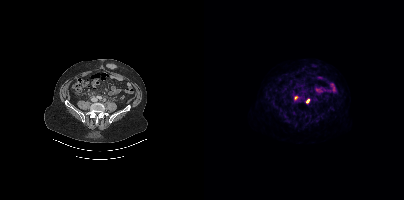
{"modality":"PSMA PET/CT","view":"axial","tracer":"18F-PSMA","image_size":[404,200],"boxes_on":"pet_panel","coord_format":"x0,y0,x1,y1","lesion_bboxes":[],"small_foci_centers":[[295,97],[306,102]]}